modality: PSMA PET/CT | tracer: 18F | view: axial | redaction: head region blanked (face removed)
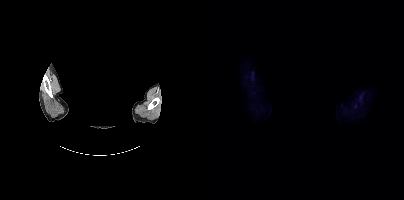
No PSMA-avid tumor lesions on this slice.